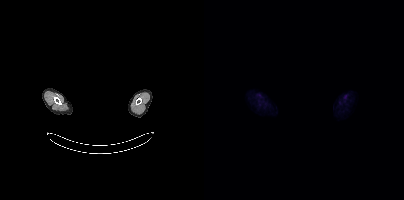
- Left: CT. Right: PSMA PET, same axial level, 18F tracer
- slice 390 of 425
- de-identified by setting a box covering the face to black before release
Findings: No tumor lesions annotated on this slice.